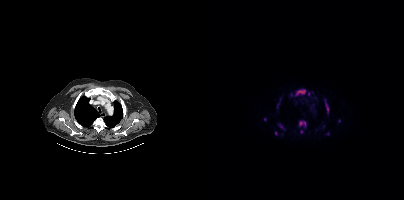
Coordinates are pixels of the whole 404×200 image, on the PET (right) panel. (showing 12 of 14 foci) PSMA-avid tumor lesion bounding boxes (x0,y0,x1,y1): [295,89,305,95], [298,120,306,127], [325,103,328,113], [278,124,285,130], [275,131,277,135], [277,103,279,108]. Small PSMA-avid foci (2 to 4 PET voxels across) near (center x, center y): (301, 131), (265, 119), (328, 133), (308, 93), (339, 121), (291, 94). Left: CT. Right: PSMA PET, same axial level, [18F]PSMA-1007 tracer. Slice position z = -1129 mm. PET matrix 200×200, 4.1 mm in-plane voxel size.